Technique: Paired axial CT (left) and PSMA PET (right), 18F-PSMA tracer. slice position z = -592 mm. PET matrix 200×200, 4.1 mm in-plane voxel size.
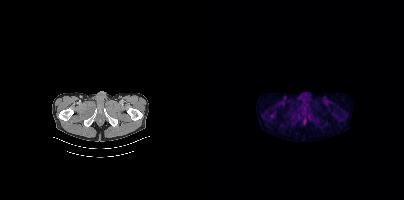
Findings: Coordinates are pixels of the whole 404×200 image, on the PET (right) panel. Small PSMA-avid focus (2 to 4 PET voxels across) near (center x, center y): (272, 115).